- Paired axial CT (left) and PSMA PET (right), [18F]PSMA-1007 tracer
- acquired on Siemens Biograph mCT Flow 20
- slice position z = -1556 mm
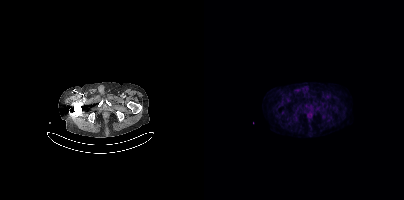
Findings: This slice has no annotated PSMA-avid lesion.